Technique: Left: CT. Right: PSMA PET, same axial level, 18F-PSMA tracer. slice 279 of 389. PET matrix 200×200, 4.1 mm in-plane voxel size.
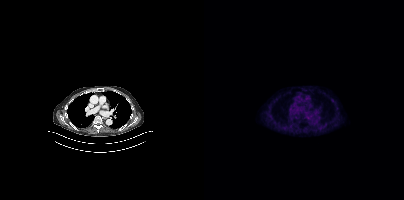
Findings: Negative for PSMA-avid disease on this slice.